Left: CT. Right: PSMA PET, same axial level, 18F-PSMA tracer. Acquired on Siemens Biograph mCT Flow 20. Slice 69 of 421. PET matrix 200×200, 4.1 mm in-plane voxel size.
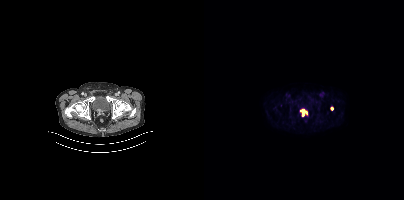
Coordinates are pixels of the whole 404×200 image, on the PET (right) panel. PSMA-avid tumor lesion bounding box (x0, y0)-(x1, y1): (305, 111)-(307, 115). Small PSMA-avid foci (2 to 4 PET voxels across) near (center x, center y): (331, 107); (302, 110).